- Paired axial CT (left) and PSMA PET (right), [18F]PSMA-1007 tracer
- slice position z = -917 mm
- PET matrix 200×200, 4.1 mm in-plane voxel size
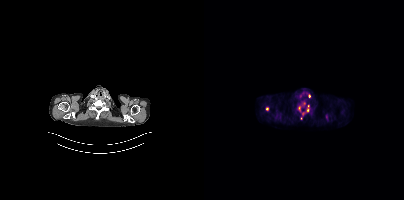
Findings: Coordinates are pixels of the whole 404×200 image, on the PET (right) panel. PSMA-avid tumor lesion bounding boxes (x0,y0,x1,y1): [302,105,309,115] [297,102,305,112]. Small PSMA-avid foci (2 to 4 PET voxels across) near (center x, center y): (267, 108) (301, 118).